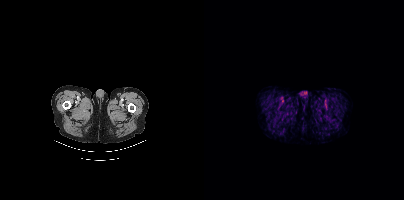
{"modality":"PSMA PET/CT","view":"axial","tracer":"18F","image_size":[404,200],"boxes_on":"pet_panel","coord_format":"x0,y0,x1,y1","psma_avid_lesions":false}